Two-panel axial: CT | PSMA PET, 68Ga tracer.
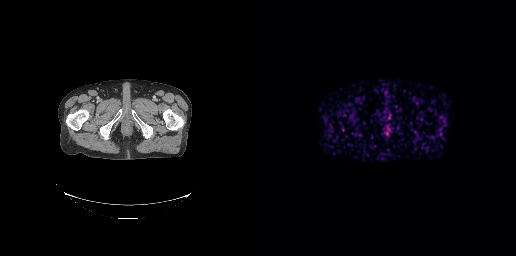
This slice has no annotated PSMA-avid lesion.